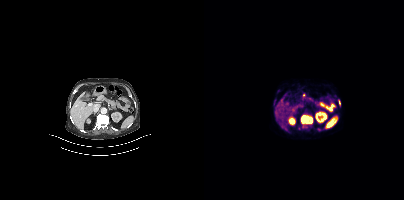
Coordinates are pixels of the whole 404×200 image, on the PET (right) panel. PSMA-avid tumor lesion bounding boxes:
| # | x0 | y0 | x1 | y1 |
|---|---|---|---|---|
| 1 | 301 | 115 | 312 | 128 |
Small PSMA-avid foci (2 to 4 PET voxels across) near (center x, center y): (319, 129); (339, 101).
Paired axial CT (left) and PSMA PET (right), [68Ga]Ga-PSMA-11 tracer. Slice 211 of 397.